Paired axial CT (left) and PSMA PET (right), 18F tracer. Acquired on Siemens Biograph mCT Flow 20. PET matrix 200×200, 4.1 mm in-plane voxel size.
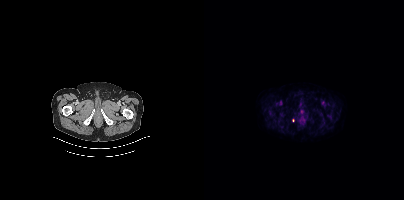
Coordinates are pixels of the whole 404×200 image, on the PET (right) panel. Small PSMA-avid focus (2 to 4 PET voxels across) near (center x, center y): (293, 120).